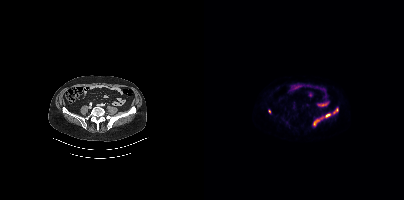
{"image_size":[404,200],"boxes_on":"pet_panel","coord_format":"x0,y0,x1,y1","lesion_bboxes":[[313,113,330,125],[334,108,338,113]],"small_foci_centers":[[269,111]],"modality":"PSMA PET/CT","view":"axial","tracer":"[18F]PSMA-1007"}